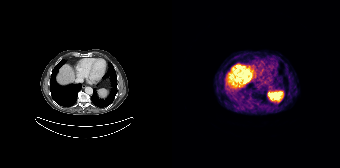
- Two-panel axial: CT | PSMA PET, [68Ga]Ga-PSMA-11 tracer
- PET matrix 168×168, 4.1 mm in-plane voxel size
Findings: Coordinates are pixels of the whole 340×168 image, on the PET (right) panel. PSMA-avid tumor lesion bounding box (x1, y1, x2, y2): x1=242 y1=79 x2=246 y2=83.